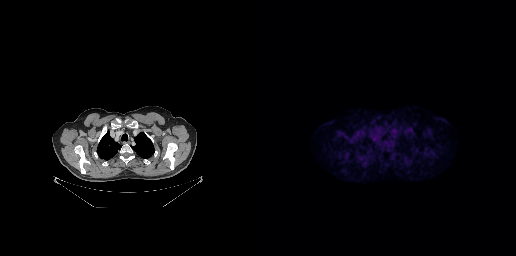
No PSMA-avid tumor lesions on this slice.